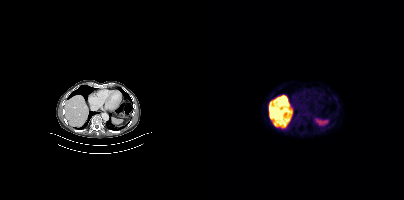
- Two-panel axial: CT | PSMA PET, 18F tracer
- acquired on Siemens Biograph mCT Flow 20
- PET matrix 200×200, 4.1 mm in-plane voxel size
Findings: No tumor lesions annotated on this slice.